Two-panel axial: CT | PSMA PET, 18F-PSMA tracer. Acquired on Siemens Biograph mCT Flow 20. Slice position z = -431 mm. PET matrix 200×200, 4.1 mm in-plane voxel size.
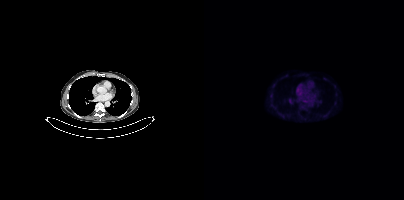
Negative for PSMA-avid disease on this slice.